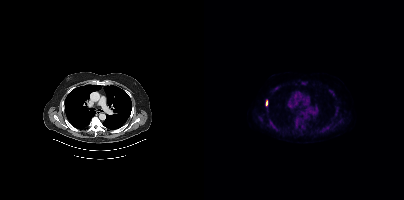
{"modality":"PSMA PET/CT","view":"axial","tracer":"18F-PSMA","image_size":[404,200],"boxes_on":"pet_panel","coord_format":"x0,y0,x1,y1","partial":true,"lesion_bboxes":[[294,117,302,128],[268,118,276,129],[320,126,328,133],[335,108,338,114],[302,81,306,85],[301,125,305,129]],"small_foci_centers":[[260,119],[276,87],[330,91],[341,120],[266,102],[273,89]]}